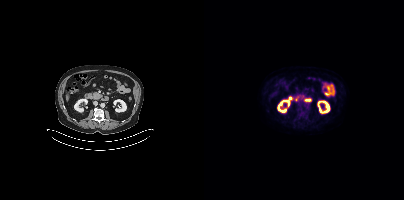
This slice has no annotated PSMA-avid lesion. Left: CT. Right: PSMA PET, same axial level, [18F]PSMA-1007 tracer. Acquired on Siemens Biograph mCT Flow 20. Slice position z = -1230 mm.